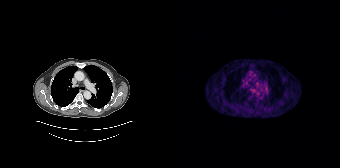
Technique: Paired axial CT (left) and PSMA PET (right), [68Ga]Ga-PSMA-11 tracer. slice position z = -281 mm.
Findings: This slice has no annotated PSMA-avid lesion.